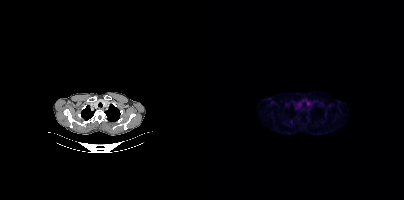
- Paired axial CT (left) and PSMA PET (right), 18F tracer
- slice 327 of 401
Findings: Coordinates are pixels of the whole 404×200 image, on the PET (right) panel. Small PSMA-avid focus (2 to 4 PET voxels across) near (center x, center y): (291, 121).